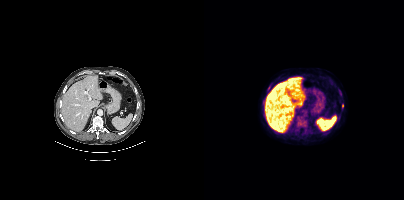
{"modality":"PSMA PET/CT","view":"axial","tracer":"18F-PSMA","image_size":[404,200],"boxes_on":"pet_panel","coord_format":"x0,y0,x1,y1","partial":true,"lesion_bboxes":[],"small_foci_centers":[[339,93]]}